- Paired axial CT (left) and PSMA PET (right), 18F-PSMA tracer
- slice position z = -667 mm
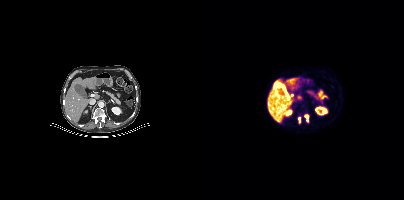
Findings: Coordinates are pixels of the whole 404×200 image, on the PET (right) panel. PSMA-avid tumor lesion bounding boxes (x0, y0)-(x1, y1): (305, 115)-(308, 122) | (299, 117)-(300, 123).